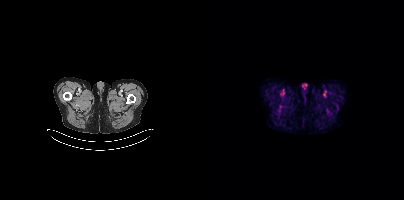
Technique: Paired axial CT (left) and PSMA PET (right), 18F tracer. slice position z = -884 mm.
Findings: No PSMA-avid tumor lesions on this slice.